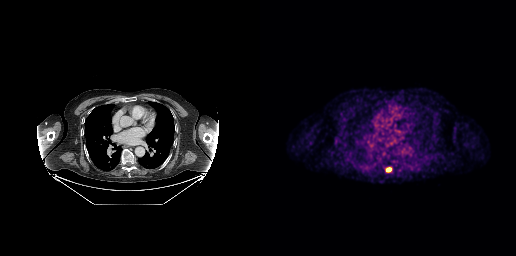
modality: PSMA PET/CT | tracer: 18F-PSMA | view: axial
Coordinates are pixels of the whole 516×256 image, on the PET (right) panel. PSMA-avid tumor lesion bounding box (x0, y0)-(x1, y1): (385, 167)-(392, 172).